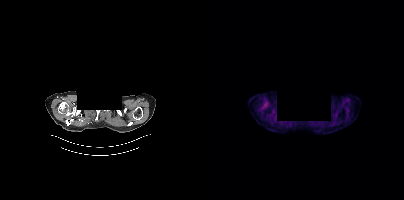
{"modality":"PSMA PET/CT","view":"axial","tracer":"18F-PSMA","image_size":[404,200],"boxes_on":"pet_panel","coord_format":"x0,y0,x1,y1","deidentification":"facial region redacted","psma_avid_lesions":false}